Two-panel axial: CT | PSMA PET, [18F]PSMA-1007 tracer. Acquired on Siemens Biograph mCT Flow 20. Slice 96 of 421.
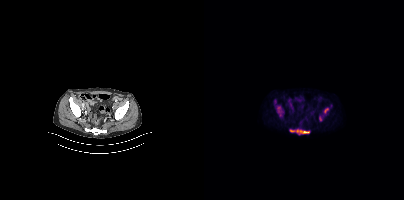
Coordinates are pixels of the whole 404×200 image, on the PET (right) panel. PSMA-avid tumor lesion bounding boxes (partial; 1 more focus not listed):
| # | x0 | y0 | x1 | y1 |
|---|---|---|---|---|
| 1 | 290 | 129 | 309 | 134 |
| 2 | 277 | 107 | 280 | 112 |
Small PSMA-avid foci (2 to 4 PET voxels across) near (center x, center y): (320, 118); (326, 110).